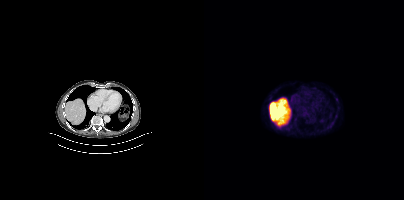
Findings: Negative for PSMA-avid disease on this slice.
Technique: Two-panel axial: CT | PSMA PET, 18F tracer. acquired on Siemens Biograph mCT Flow 20. PET matrix 200×200, 4.1 mm in-plane voxel size.